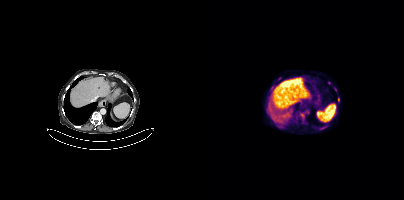
modality: PSMA PET/CT | tracer: [18F]PSMA-1007 | view: axial
Coordinates are pixels of the whole 404×200 image, on the PET (right) panel. PSMA-avid tumor lesion bounding box (x0,y0,x1,y1): [300,113,304,118]. Small PSMA-avid foci (2 to 4 PET voxels across) near (center x, center y): (338, 100), (274, 122).